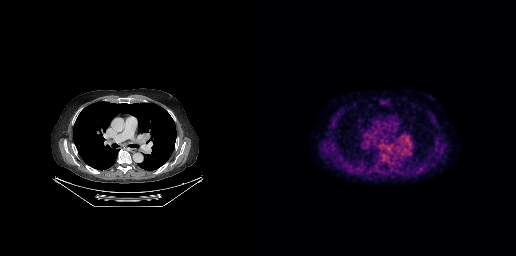
No tumor lesions annotated on this slice.